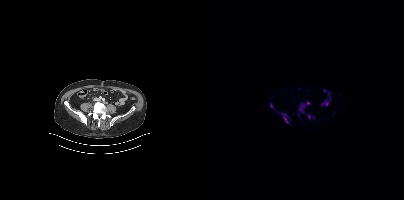
- Left: CT. Right: PSMA PET, same axial level, 18F-PSMA tracer
- acquired on Siemens Biograph mCT Flow 20
- slice 142 of 395
- PET matrix 200×200, 4.1 mm in-plane voxel size
Findings: Coordinates are pixels of the whole 404×200 image, on the PET (right) panel. PSMA-avid tumor lesion bounding boxes (x0,y0,x1,y1): [298,103,305,112]; [280,112,288,123]; [308,115,310,119]; [270,104,273,108]. Small PSMA-avid focus (2 to 4 PET voxels across) near (center x, center y): (308, 103).